Two-panel axial: CT | PSMA PET, 18F tracer.
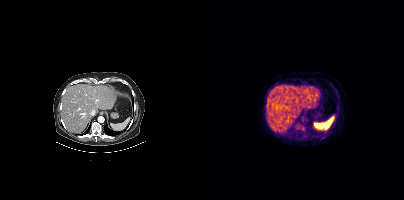
Coordinates are pixels of the whole 404×200 image, on the PET (right) panel. PSMA-avid tumor lesion bounding box (x1, y1, x2, y2): x1=301 y1=126 x2=304 y2=130.